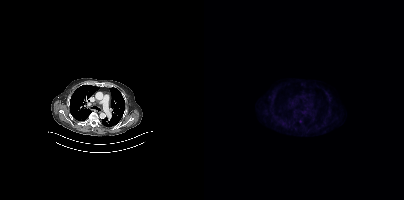
- Left: CT. Right: PSMA PET, same axial level, [18F]PSMA-1007 tracer
- PET matrix 200×200, 4.1 mm in-plane voxel size
Findings: Only PSMA-avid lesion pieces thinner than 2 PET voxels on this slice (not listed).